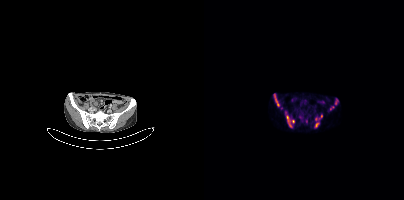
Coordinates are pixels of the whole 404×200 image, on the PET (right) panel. (showing 6 of 7 foci) PSMA-avid tumor lesion bounding boxes (x0, y0)-(x1, y1): (274, 94)-(279, 106) / (287, 116)-(290, 123) / (335, 99)-(337, 104). Small PSMA-avid foci (2 to 4 PET voxels across) near (center x, center y): (316, 125) / (321, 116) / (332, 106).